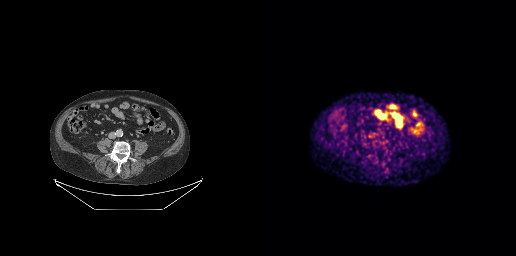
- Paired axial CT (left) and PSMA PET (right), 18F tracer
- PET matrix 256×256, 2.7 mm in-plane voxel size
Findings: This slice has no annotated PSMA-avid lesion.